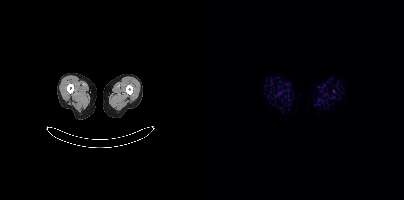
Findings: No tumor lesions annotated on this slice.
- Left: CT. Right: PSMA PET, same axial level, [18F]PSMA-1007 tracer
- acquired on Siemens Biograph mCT Flow 20
- slice 4 of 415